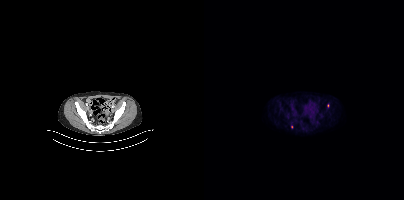
Technique: Paired axial CT (left) and PSMA PET (right), 18F tracer. acquired on Siemens Biograph mCT Flow 20. PET matrix 200×200, 4.1 mm in-plane voxel size.
Findings: Coordinates are pixels of the whole 404×200 image, on the PET (right) panel. (showing 1 of 2 foci) Small PSMA-avid focus (2 to 4 PET voxels across) near (center x, center y): (328, 105).